- Paired axial CT (left) and PSMA PET (right), 18F tracer
- acquired on Siemens Biograph mCT Flow 20
- slice 303 of 444
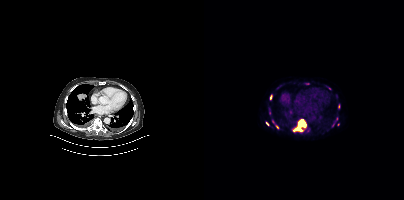
Findings: Coordinates are pixels of the whole 404×200 image, on the PET (right) panel. (showing 6 of 9 foci) PSMA-avid tumor lesion bounding boxes (x1, y1, x2, y2): x1=292 y1=118 x2=306 y2=132; x1=270 y1=95 x2=272 y2=99. Small PSMA-avid foci (2 to 4 PET voxels across) near (center x, center y): (277, 126); (338, 106); (267, 123); (338, 124).